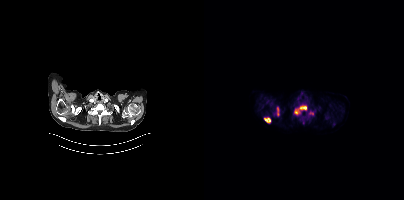
- Two-panel axial: CT | PSMA PET, 18F-PSMA tracer
- PET matrix 200×200, 4.1 mm in-plane voxel size
Findings: Coordinates are pixels of the whole 404×200 image, on the PET (right) panel. PSMA-avid tumor lesion bounding boxes (x1, y1, x2, y2): x1=294 y1=106 x2=307 y2=114; x1=264 y1=118 x2=270 y2=122; x1=308 y1=111 x2=313 y2=115; x1=277 y1=108 x2=279 y2=113.